Technique: Left: CT. Right: PSMA PET, same axial level, 18F tracer. PET matrix 200×200, 4.1 mm in-plane voxel size.
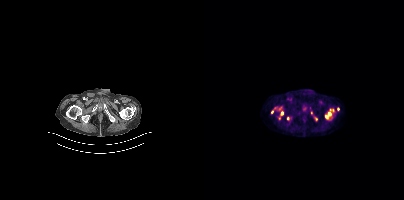
Findings: Coordinates are pixels of the whole 404×200 image, on the PET (right) panel. (showing 2 of 3 foci) PSMA-avid tumor lesion bounding box (x0,y0,x1,y1): [281,111,283,115]. Small PSMA-avid focus (2 to 4 PET voxels across) near (center x, center y): (272, 112).